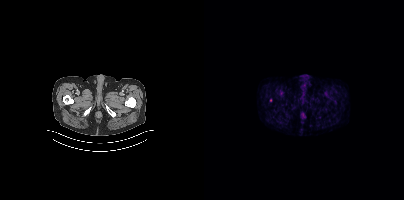
{"image_size":[404,200],"boxes_on":"pet_panel","coord_format":"x0,y0,x1,y1","lesion_bboxes":[],"small_foci_centers":[[270,100]],"modality":"PSMA PET/CT","view":"axial","tracer":"68Ga-PSMA"}